- Paired axial CT (left) and PSMA PET (right), [18F]PSMA-1007 tracer
- slice 295 of 299
- head region blanked for anonymization (face removed)
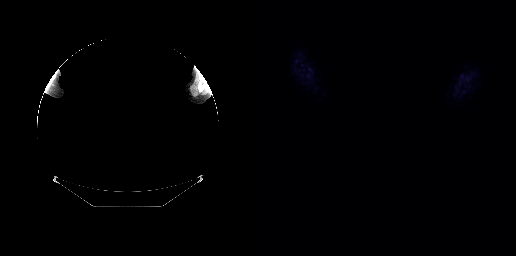
Findings: Negative for PSMA-avid disease on this slice.